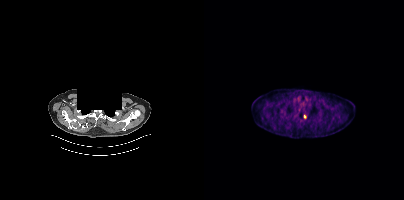
- Left: CT. Right: PSMA PET, same axial level, 18F tracer
- slice position z = -1050 mm
- head region blanked for anonymization (face removed)
Findings: Coordinates are pixels of the whole 404×200 image, on the PET (right) panel. Small PSMA-avid focus (2 to 4 PET voxels across) near (center x, center y): (305, 116).